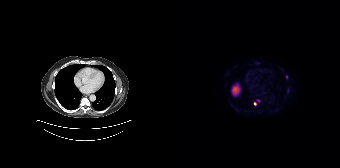
Findings: Coordinates are pixels of the whole 340×168 image, on the PET (right) panel. PSMA-avid tumor lesion bounding box (x1, y1, x2, y2): x1=253 y1=99 x2=260 y2=105. Small PSMA-avid foci (2 to 4 PET voxels across) near (center x, center y): (288, 91); (286, 76).
Technique: Two-panel axial: CT | PSMA PET, [18F]PSMA-1007 tracer. PET matrix 168×168, 4.1 mm in-plane voxel size.